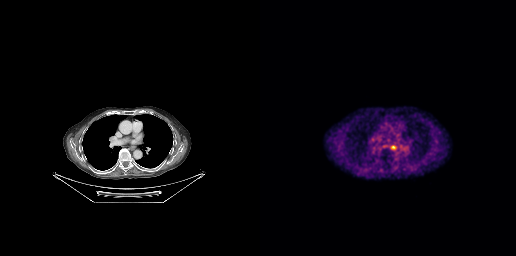
Coordinates are pixels of the whole 516×256 image, on the PET (right) panel. PSMA-avid tumor lesion bounding box (x0, y0)-(x1, y1): (391, 145)-(396, 149).